Paired axial CT (left) and PSMA PET (right), 18F-PSMA tracer. PET matrix 200×200, 4.1 mm in-plane voxel size.
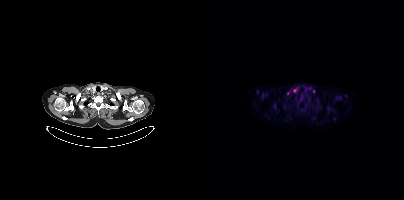
Coordinates are pixels of the whole 404×200 image, on the PET (right) panel. PSMA-avid tumor lesion bounding boxes:
| # | x0 | y0 | x1 | y1 |
|---|---|---|---|---|
| 1 | 293 | 88 | 297 | 92 |
Small PSMA-avid foci (2 to 4 PET voxels across) near (center x, center y): (313, 91); (287, 93).